- Paired axial CT (left) and PSMA PET (right), 68Ga tracer
- slice 378 of 397
- an anonymization step blacked out a rectangle over the head in this scan
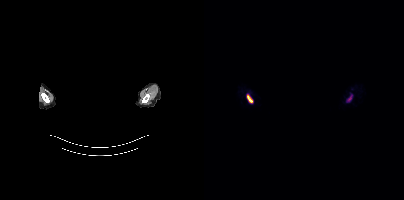
Findings: Coordinates are pixels of the whole 404×200 image, on the PET (right) panel. PSMA-avid tumor lesion bounding boxes (x1, y1, x2, y2): x1=247 y1=94 x2=252 y2=102; x1=347 y1=96 x2=352 y2=101.